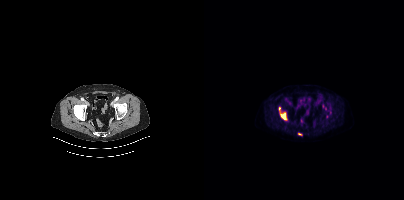
{"image_size":[404,200],"boxes_on":"pet_panel","coord_format":"x0,y0,x1,y1","lesion_bboxes":[[280,112,286,119]],"small_foci_centers":[[279,108],[299,134]],"modality":"PSMA PET/CT","view":"axial","tracer":"[18F]PSMA-1007"}